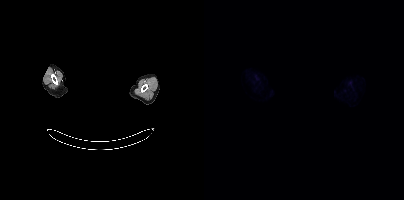
Findings: No tumor lesions annotated on this slice.
- de-identified by setting a box covering the face to black before release
- Left: CT. Right: PSMA PET, same axial level, [18F]PSMA-1007 tracer
- slice 371 of 395
- PET matrix 200×200, 4.1 mm in-plane voxel size